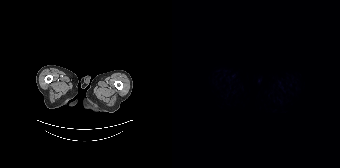
Technique: Two-panel axial: CT | PSMA PET, 18F tracer. PET matrix 168×168, 4.1 mm in-plane voxel size.
Findings: No PSMA-avid tumor lesions on this slice.